- Two-panel axial: CT | PSMA PET, 18F-PSMA tracer
- acquired on Siemens Biograph mCT Flow 20
- slice position z = -834 mm
- PET matrix 200×200, 4.1 mm in-plane voxel size
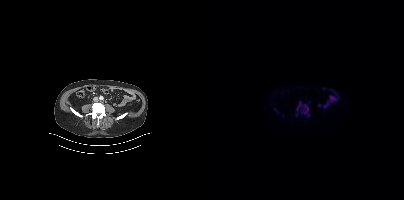
Findings: Coordinates are pixels of the whole 404×200 image, on the PET (right) panel. PSMA-avid tumor lesion bounding box (x0, y0)-(x1, y1): (297, 104)-(308, 114).